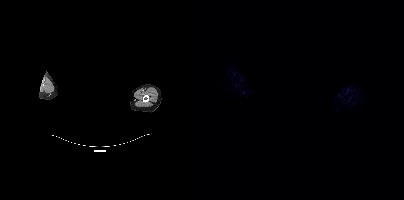
Negative for PSMA-avid disease on this slice.
modality: PSMA PET/CT | tracer: 18F | view: axial | PET matrix: 200×200 | de-identification: facial region redacted